modality: PSMA PET/CT | tracer: 18F-PSMA | view: axial | de-identification: head region blacked out before release
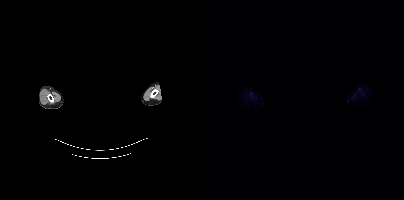
No tumor lesions annotated on this slice.